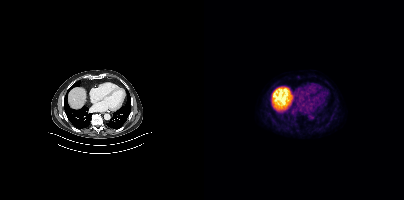
modality: PSMA PET/CT | tracer: 18F | view: axial
This slice has no annotated PSMA-avid lesion.